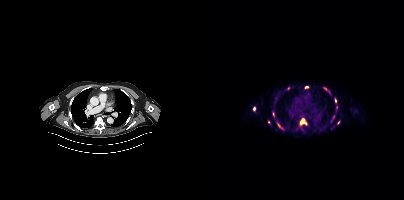
Left: CT. Right: PSMA PET, same axial level, 18F-PSMA tracer. Acquired on Siemens Biograph mCT Flow 20. Slice position z = -1020 mm. PET matrix 200×200, 4.1 mm in-plane voxel size. Coordinates are pixels of the whole 404×200 image, on the PET (right) panel. (showing 12 of 13 foci) PSMA-avid tumor lesion bounding boxes (x1, y1, x2, y2): x1=300 y1=118 x2=307 y2=125; x1=335 y1=98 x2=336 y2=102; x1=277 y1=123 x2=280 y2=127; x1=273 y1=112 x2=274 y2=116. Small PSMA-avid foci (2 to 4 PET voxels across) near (center x, center y): (306, 87); (288, 88); (324, 88); (254, 108); (338, 122); (336, 107); (268, 122); (333, 116).